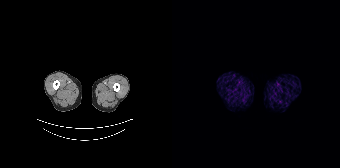
This slice has no annotated PSMA-avid lesion.
modality: PSMA PET/CT | tracer: 68Ga | view: axial